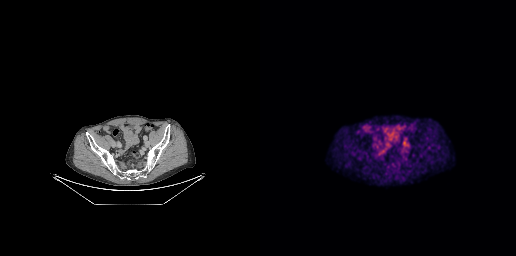
Coordinates are pixels of the whole 516×256 image, on the PET (right) panel. PSMA-avid tumor lesion bounding boxes:
| # | x0 | y0 | x1 | y1 |
|---|---|---|---|---|
| 1 | 402 | 140 | 405 | 144 |
Two-panel axial: CT | PSMA PET, [18F]PSMA-1007 tracer. Acquired on GE Discovery 690. Slice position z = -580 mm. PET matrix 256×256, 2.7 mm in-plane voxel size.